Left: CT. Right: PSMA PET, same axial level, 18F-PSMA tracer. Acquired on Siemens Biograph mCT Flow 20.
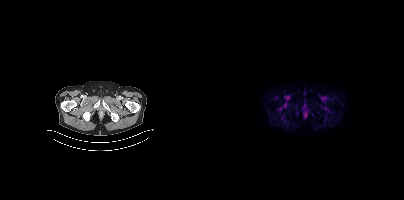
Coordinates are pixels of the whole 404×200 image, on the PET (right) panel. PSMA-avid tumor lesion bounding boxes:
| # | x0 | y0 | x1 | y1 |
|---|---|---|---|---|
| 1 | 278 | 103 | 285 | 109 |
Small PSMA-avid focus (2 to 4 PET voxels across) near (center x, center y): (276, 97).